- Two-panel axial: CT | PSMA PET, 18F tracer
- acquired on GE Discovery 690
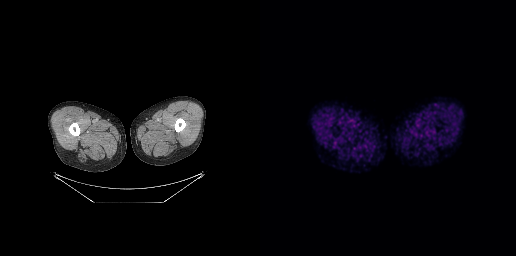
Findings: No PSMA-avid tumor lesions on this slice.